modality: PSMA PET/CT | tracer: 18F | view: axial | PET matrix: 200×200
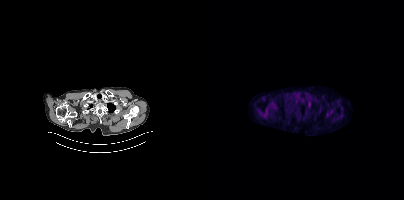
Negative for PSMA-avid disease on this slice.